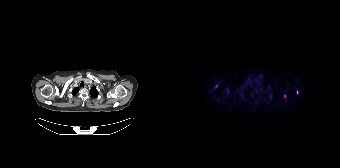
Two-panel axial: CT | PSMA PET, 18F-PSMA tracer. Acquired on Siemens Biograph 64-4R TruePoint. Slice 135 of 165. PET matrix 168×168, 4.1 mm in-plane voxel size. Coordinates are pixels of the whole 340×168 image, on the PET (right) panel. (showing 2 of 3 foci) Small PSMA-avid foci (2 to 4 PET voxels across) near (center x, center y): (216, 86) | (284, 95).